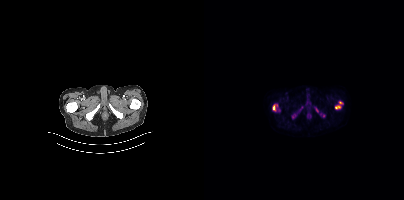
Findings: Coordinates are pixels of the whole 404×200 image, on the PET (right) panel. (showing 4 of 5 foci) PSMA-avid tumor lesion bounding boxes (x0,y0,x1,y1): [335,101,342,109]; [272,103,278,111]; [292,113,295,118]; [315,108,318,112].
- Left: CT. Right: PSMA PET, same axial level, 18F-PSMA tracer
- acquired on Siemens Biograph mCT Flow 20